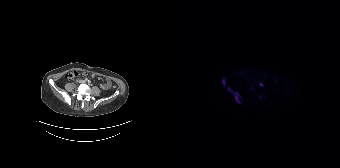
Coordinates are pixels of the whole 340×168 image, on the PET (right) panel. (showing 3 of 5 foci) PSMA-avid tumor lesion bounding boxes (x0,y0,x1,y1): [234,92,240,102], [222,79,225,85], [228,88,232,92].